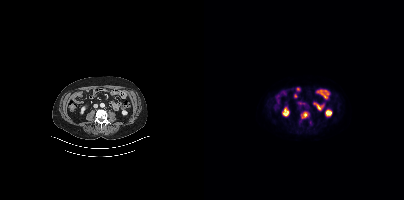
Coordinates are pixels of the whole 404×200 image, on the PET (right) panel. (showing 1 of 2 foci) PSMA-avid tumor lesion bounding box (x0,y0,x1,y1): [301,112,308,118].